modality: PSMA PET/CT | tracer: 18F-PSMA | view: axial
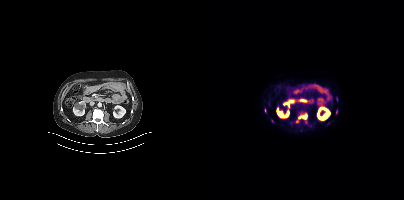
Coordinates are pixels of the whole 404×200 image, on the PET (right) panel. (showing 1 of 3 foci) PSMA-avid tumor lesion bounding box (x0,y0,x1,y1): [298,113,307,119].